Left: CT. Right: PSMA PET, same axial level, [18F]PSMA-1007 tracer. Acquired on Siemens Biograph mCT Flow 20. PET matrix 200×200, 4.1 mm in-plane voxel size.
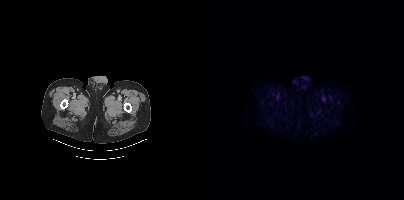
No tumor lesions annotated on this slice.